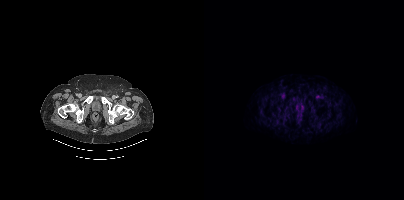
{"modality":"PSMA PET/CT","view":"axial","tracer":"18F","image_size":[404,200],"boxes_on":"pet_panel","coord_format":"x0,y0,x1,y1","psma_avid_lesions":false}